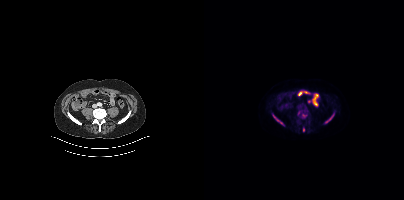
Coordinates are pixels of the whole 404×200 image, on the PET (right) panel. PSMA-avid tumor lesion bounding boxes (x0, y0)-(x1, y1): (273, 115)-(282, 124) / (326, 115)-(333, 122) / (302, 114)-(306, 117). Small PSMA-avid foci (2 to 4 PET voxels across) near (center x, center y): (303, 129) / (299, 112).